Left: CT. Right: PSMA PET, same axial level, [18F]PSMA-1007 tracer. Acquired on Siemens Biograph mCT Flow 20. Slice 219 of 462.
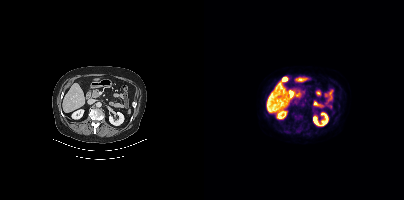
Negative for PSMA-avid disease on this slice.